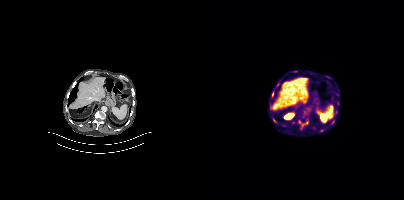
{"modality":"PSMA PET/CT","view":"axial","tracer":"[18F]PSMA-1007","image_size":[404,200],"boxes_on":"pet_panel","coord_format":"x0,y0,x1,y1","lesion_bboxes":[[271,91,274,96]],"small_foci_centers":[[333,122]]}